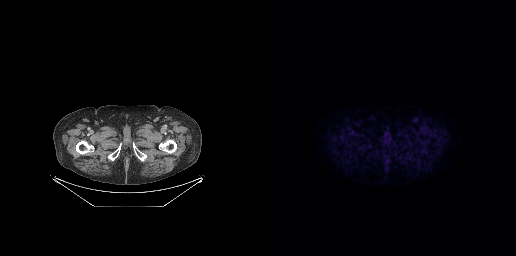
Findings: Negative for PSMA-avid disease on this slice.
- Two-panel axial: CT | PSMA PET, 18F-PSMA tracer
- slice 89 of 299
- PET matrix 256×256, 2.7 mm in-plane voxel size